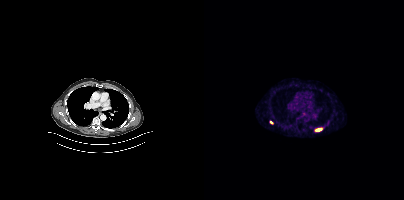
- Two-panel axial: CT | PSMA PET, 68Ga-PSMA tracer
- acquired on Siemens Biograph mCT Flow 20
- slice position z = -1036 mm
Findings: Coordinates are pixels of the whole 404×200 image, on the PET (right) panel. (showing 1 of 2 foci) PSMA-avid tumor lesion bounding box (x0,y0,x1,y1): [316,128,321,130].